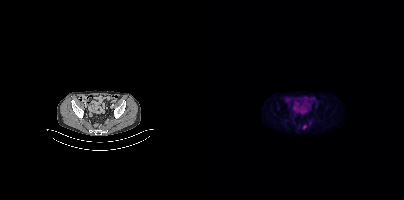
Coordinates are pixels of the whole 404×200 image, on the PET (right) panel. PSMA-avid tumor lesion bounding boxes (partial; 1 more focus not listed):
| # | x0 | y0 | x1 | y1 |
|---|---|---|---|---|
| 1 | 302 | 125 | 306 | 129 |
Two-panel axial: CT | PSMA PET, 18F-PSMA tracer. Acquired on Siemens Biograph mCT Flow 20. Slice 80 of 423.